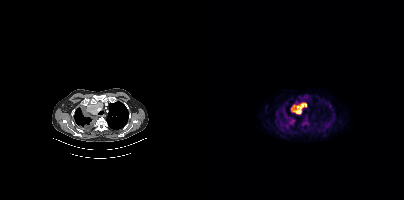
Findings: Coordinates are pixels of the whole 404×200 image, on the PET (right) panel. PSMA-avid tumor lesion bounding boxes (x0, y0)-(x1, y1): (291, 102)-(306, 114) | (283, 111)-(294, 126) | (303, 119)-(307, 124).
- Left: CT. Right: PSMA PET, same axial level, [18F]PSMA-1007 tracer
- acquired on Siemens Biograph mCT Flow 20
- PET matrix 200×200, 4.1 mm in-plane voxel size